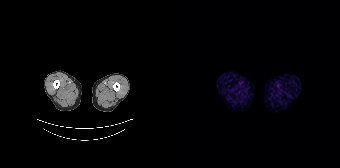
No tumor lesions annotated on this slice.